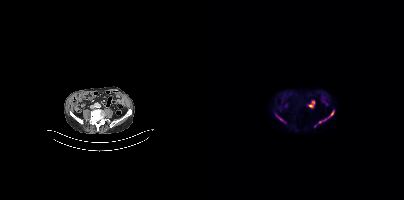
Coordinates are pixels of the whole 404×200 image, on the PET (right) panel. PSMA-avid tumor lesion bounding boxes (x0,y0,x1,y1): [318,110,334,123]; [275,114,283,121]. Small PSMA-avid focus (2 to 4 PET voxels across) near (center x, center y): (315, 126). Left: CT. Right: PSMA PET, same axial level, 18F-PSMA tracer.